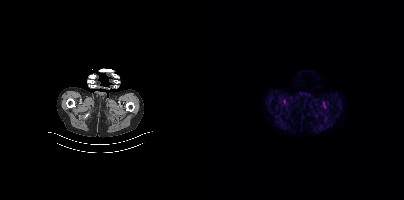
This slice has no annotated PSMA-avid lesion.
modality: PSMA PET/CT | tracer: [18F]PSMA-1007 | view: axial